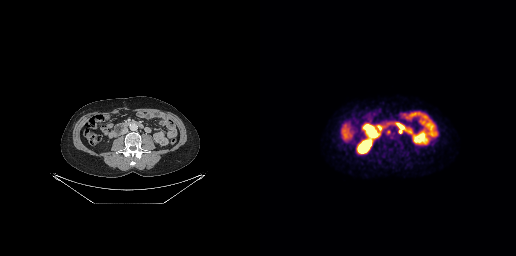
Findings: Coordinates are pixels of the whole 516×256 image, on the PET (right) panel. (showing 1 of 2 foci) PSMA-avid tumor lesion bounding box (x0, y0)-(x1, y1): (399, 128)-(402, 133).
Technique: Paired axial CT (left) and PSMA PET (right), [18F]PSMA-1007 tracer. slice position z = -495 mm. PET matrix 256×256, 2.7 mm in-plane voxel size.